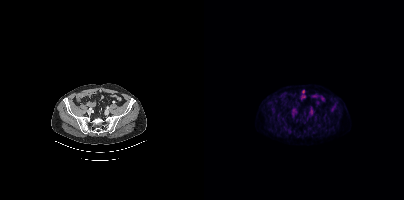
- Two-panel axial: CT | PSMA PET, 18F tracer
Findings: This slice has no annotated PSMA-avid lesion.